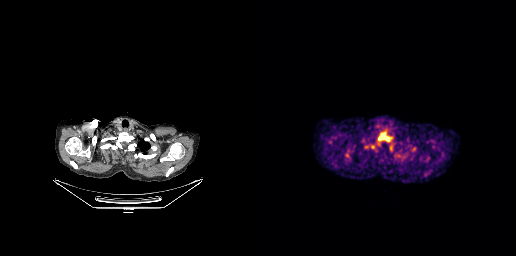
Two-panel axial: CT | PSMA PET, 18F-PSMA tracer. Acquired on GE Discovery 690. Slice position z = -173 mm. PET matrix 256×256, 2.7 mm in-plane voxel size. Coordinates are pixels of the whole 516×256 image, on the PET (right) panel. (showing 1 of 2 foci) PSMA-avid tumor lesion bounding box (x0, y0)-(x1, y1): (378, 132)-(391, 141).